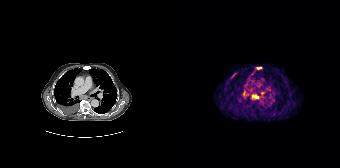
- Left: CT. Right: PSMA PET, same axial level, 68Ga-PSMA tracer
- acquired on Siemens Biograph 64-4R TruePoint
- PET matrix 168×168, 4.1 mm in-plane voxel size
Findings: Coordinates are pixels of the whole 340×168 image, on the PET (right) panel. (showing 2 of 3 foci) PSMA-avid tumor lesion bounding boxes (x0,y0,x1,y1): [252,95,258,98], [256,67,261,69].